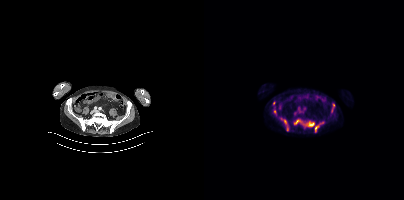
Coordinates are pixels of the whole 404×200 image, on the PET (right) panel. (showing 5 of 7 foci) PSMA-avid tumor lesion bounding boxes (x0,y0,x1,y1): [299,120,314,126], [281,119,289,131]. Small PSMA-avid foci (2 to 4 PET voxels across) near (center x, center y): (274, 111), (295, 121), (273, 103).